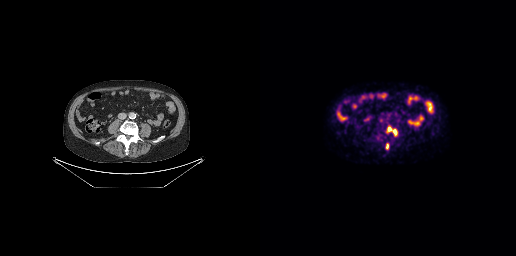
modality: PSMA PET/CT | tracer: 18F | view: axial | PET matrix: 256×256
Coordinates are pixels of the whole 516×256 image, on the PET (right) panel. PSMA-avid tumor lesion bounding boxes (x0,y0,x1,y1): [386,126,397,136] [386,143,388,149].